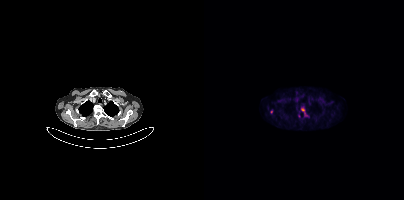
Coordinates are pixels of the whole 404×200 image, on the PET (right) panel. (showing 2 of 3 foci) Small PSMA-avid foci (2 to 4 PET voxels across) near (center x, center y): (271, 111) | (305, 114). Left: CT. Right: PSMA PET, same axial level, [18F]PSMA-1007 tracer. Slice 311 of 391. PET matrix 200×200, 4.1 mm in-plane voxel size.